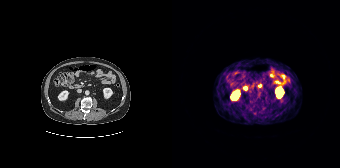
{"modality":"PSMA PET/CT","view":"axial","tracer":"68Ga","image_size":[340,168],"boxes_on":"pet_panel","coord_format":"x0,y0,x1,y1","psma_avid_lesions":false}